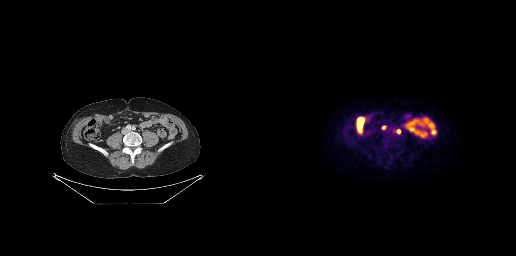
Findings: Coordinates are pixels of the whole 516×256 image, on the PET (right) panel. PSMA-avid tumor lesion bounding box (x0, y0)-(x1, y1): (397, 129)-(400, 133). Small PSMA-avid focus (2 to 4 PET voxels across) near (center x, center y): (383, 127).
- Left: CT. Right: PSMA PET, same axial level, [18F]PSMA-1007 tracer